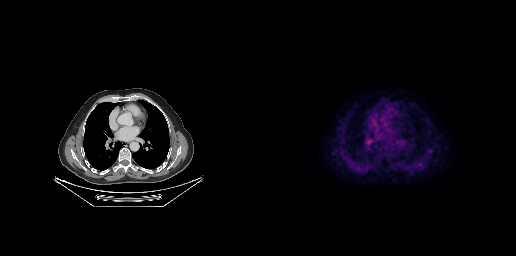
Technique: Paired axial CT (left) and PSMA PET (right), 18F-PSMA tracer. slice 176 of 263. PET matrix 256×256, 2.7 mm in-plane voxel size.
Findings: Coordinates are pixels of the whole 516×256 image, on the PET (right) panel. PSMA-avid tumor lesion bounding box (x0, y0)-(x1, y1): (365, 137)-(372, 145).